Privacy masking, with the pixels inside a rectangle set to black.
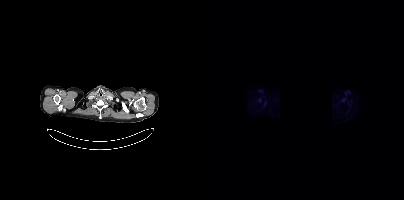
This slice has no annotated PSMA-avid lesion.